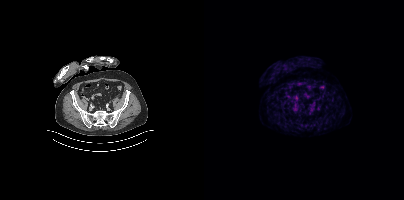
{"modality":"PSMA PET/CT","view":"axial","tracer":"68Ga-PSMA","image_size":[404,200],"boxes_on":"pet_panel","coord_format":"x0,y0,x1,y1","psma_avid_lesions":false}